Technique: Paired axial CT (left) and PSMA PET (right), [18F]PSMA-1007 tracer. PET matrix 256×256, 2.7 mm in-plane voxel size.
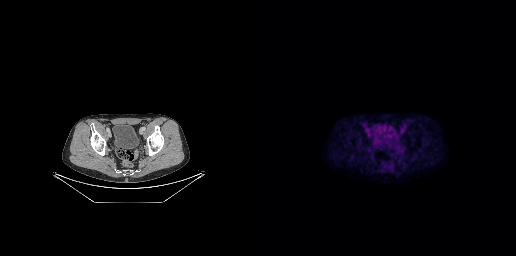
Findings: Negative for PSMA-avid disease on this slice.